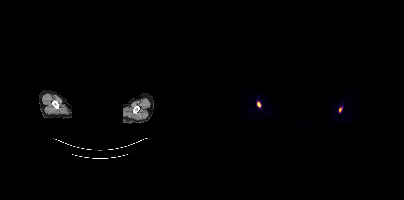
Coordinates are pixels of the whole 404×200 image, on the PET (right) panel. PSMA-avid tumor lesion bounding box (x0,y0,x1,y1): [257,102,260,106]. Small PSMA-avid focus (2 to 4 PET voxels across) near (center x, center y): (340, 109).
Head region blanked for anonymization (face removed).